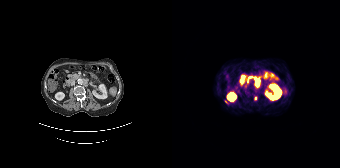
Coordinates are pixels of the whole 340×168 image, on the PET (right) panel. PSMA-avid tumor lesion bounding box (x0,y0,x1,y1): [254,78,259,88]. Small PSMA-avid foci (2 to 4 PET voxels across) near (center x, center y): (226, 101) (255, 98) (247, 82) (245, 85). Two-panel axial: CT | PSMA PET, 68Ga-PSMA tracer. Acquired on Siemens Biograph 64-4R TruePoint. Slice position z = -1342 mm.